Two-panel axial: CT | PSMA PET, 18F-PSMA tracer. Slice position z = -1178 mm. PET matrix 200×200, 4.1 mm in-plane voxel size.
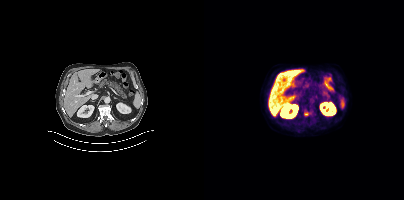
Coordinates are pixels of the whole 404×200 image, on the PET (right) panel. PSMA-avid tumor lesion bounding box (x1, y1, x2, y2): x1=304 y1=112 x2=308 y2=115.